Technique: Two-panel axial: CT | PSMA PET, 18F tracer. acquired on GE Discovery 690. PET matrix 256×256, 2.7 mm in-plane voxel size.
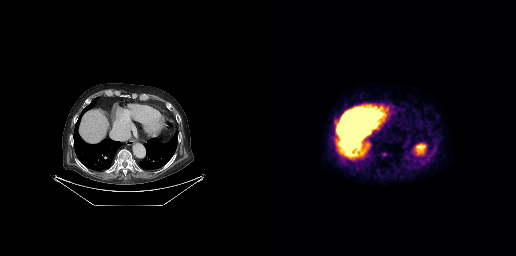
Findings: Coordinates are pixels of the whole 516×256 image, on the PET (right) panel. PSMA-avid tumor lesion bounding box (x0, y0)-(x1, y1): (334, 121)-(337, 125). Small PSMA-avid focus (2 to 4 PET voxels across) near (center x, center y): (384, 154).